modality: PSMA PET/CT | tracer: 18F | view: axial
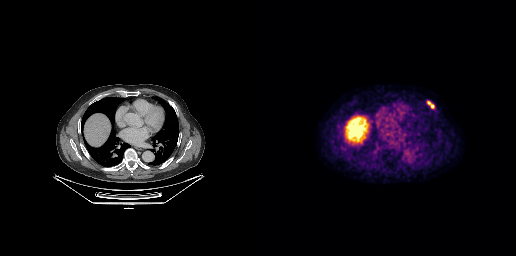
Coordinates are pixels of the whole 516×256 image, on the PET (right) panel. PSMA-avid tumor lesion bounding box (x1, y1, x2, y2): x1=427 y1=101 x2=434 y2=108.